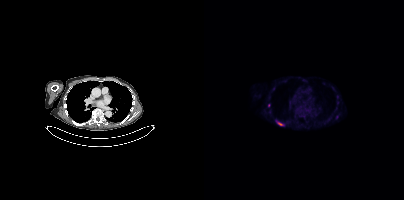
Coordinates are pixels of the whole 404×200 image, on the PET (right) panel. PSMA-avid tumor lesion bounding box (x1, y1, x2, y2): x1=276 y1=120 x2=284 y2=125. Small PSMA-avid foci (2 to 4 PET voxels across) near (center x, center y): (337, 116) | (268, 105).